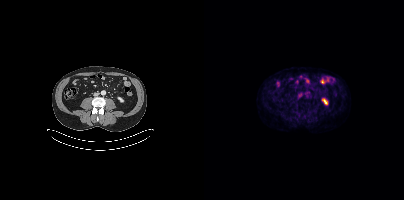
{"modality":"PSMA PET/CT","view":"axial","tracer":"18F","image_size":[404,200],"boxes_on":"pet_panel","coord_format":"x0,y0,x1,y1","lesion_bboxes":[],"small_foci_centers":[[300,94]]}